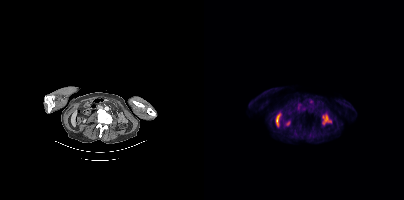
No tumor lesions annotated on this slice.